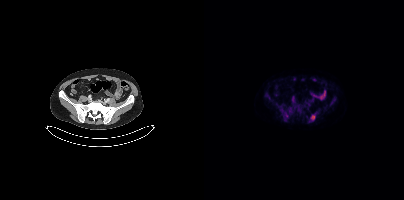
modality: PSMA PET/CT | tracer: [18F]PSMA-1007 | view: axial | PET matrix: 200×200
Coordinates are pixels of the whole 404×200 image, on the PET (right) panel. (showing 2 of 3 foci) PSMA-avid tumor lesion bounding boxes (x0, y0)-(x1, y1): (310, 115)-(315, 120) / (284, 113)-(288, 117).